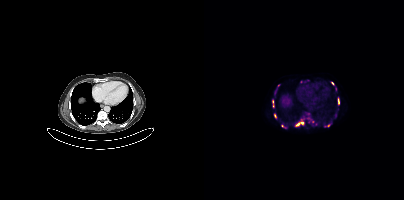
modality: PSMA PET/CT | tracer: 18F-PSMA | view: axial
Coordinates are pixels of the whole 404×200 image, on the PET (right) panel. (showing 5 of 9 foci) PSMA-avid tumor lesion bounding boxes (x0,y0,x1,y1): [299,122,303,125], [338,97,339,104]. Small PSMA-avid foci (2 to 4 PET voxels across) near (center x, center y): (275, 115), (328, 125), (332, 83).